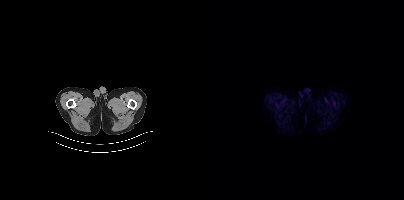
Technique: Paired axial CT (left) and PSMA PET (right), 18F tracer. slice 24 of 413. PET matrix 200×200, 4.1 mm in-plane voxel size.
Findings: This slice has no annotated PSMA-avid lesion.